Paired axial CT (left) and PSMA PET (right), 18F-PSMA tracer. Acquired on Siemens Biograph mCT Flow 20. PET matrix 200×200, 4.1 mm in-plane voxel size.
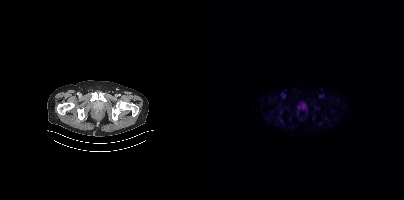
Coordinates are pixels of the whole 404×200 image, on the PET (right) panel. PSMA-avid tumor lesion bounding boxes:
| # | x0 | y0 | x1 | y1 |
|---|---|---|---|---|
| 1 | 300 | 104 | 305 | 108 |